Left: CT. Right: PSMA PET, same axial level, [18F]PSMA-1007 tracer. Acquired on Siemens Biograph 64-4R TruePoint. PET matrix 168×168, 4.1 mm in-plane voxel size.
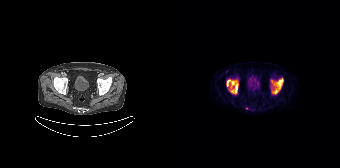
Coordinates are pixels of the whole 340×168 image, on the PET (right) panel. PSMA-avid tumor lesion bounding boxes:
| # | x0 | y0 | x1 | y1 |
|---|---|---|---|---|
| 1 | 271 | 78 | 283 | 94 |
| 2 | 227 | 79 | 238 | 93 |
Small PSMA-avid focus (2 to 4 PET voxels across) near (center x, center y): (246, 108).